Face de-identified by blanking a block of the head. Left: CT. Right: PSMA PET, same axial level, [68Ga]Ga-PSMA-11 tracer.
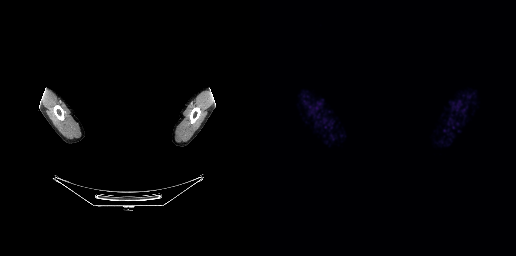
Negative for PSMA-avid disease on this slice.